Paired axial CT (left) and PSMA PET (right), 18F-PSMA tracer. Slice position z = -942 mm.
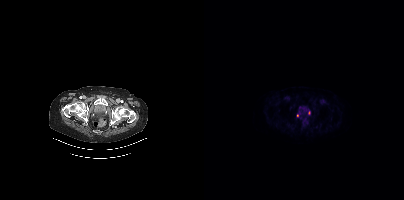
Coordinates are pixels of the whole 404×200 image, on the PET (right) panel. Small PSMA-avid foci (2 to 4 PET voxels across) near (center x, center y): (309, 112) (297, 115).